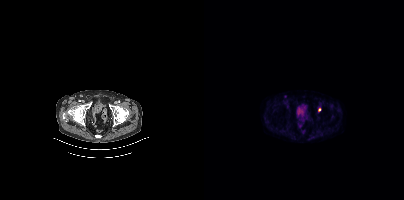
{"image_size":[404,200],"boxes_on":"pet_panel","coord_format":"x0,y0,x1,y1","lesion_bboxes":[],"small_foci_centers":[[285,96],[319,109]],"modality":"PSMA PET/CT","view":"axial","tracer":"18F-PSMA"}